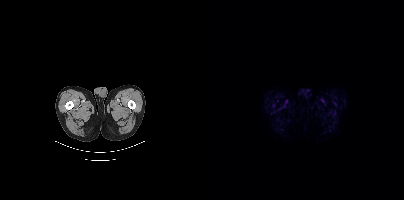
This slice has no annotated PSMA-avid lesion.